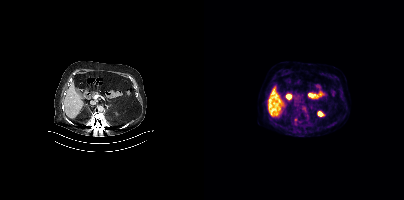
Coordinates are pixels of the whole 404×200 image, on the PET (right) panel. Small PSMA-avid focus (2 to 4 PET voxels across) near (center x, center y): (295, 119). Paired axial CT (left) and PSMA PET (right), 18F tracer. Acquired on Siemens Biograph mCT Flow 20.